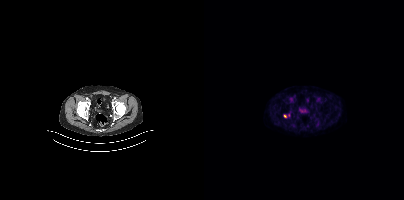
Coordinates are pixels of the whole 404×200 image, on the PET (right) panel. Small PSMA-avid foci (2 to 4 PET voxels across) near (center x, center y): (288, 115) | (284, 116).